redaction: face masked with black rectangle | modality: PSMA PET/CT | tracer: 18F-PSMA | view: axial | PET matrix: 200×200
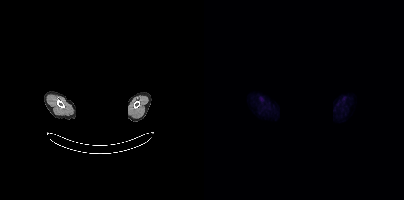
This slice has no annotated PSMA-avid lesion.